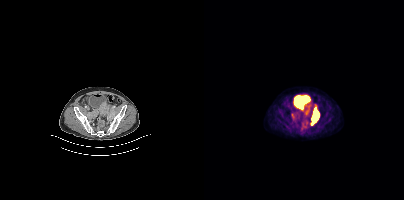
Technique: Two-panel axial: CT | PSMA PET, 18F tracer. slice position z = -929 mm. PET matrix 200×200, 4.1 mm in-plane voxel size.
Findings: Coordinates are pixels of the whole 404×200 image, on the PET (right) panel. PSMA-avid tumor lesion bounding boxes (x1, y1, x2, y2): x1=311 y1=108 x2=319 y2=124 | x1=304 y1=108 x2=311 y2=115 | x1=291 y1=113 x2=295 y2=119.